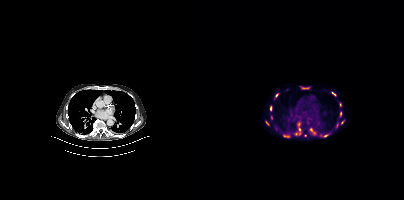
Paired axial CT (left) and PSMA PET (right), 18F tracer. Coordinates are pixels of the whole 404×200 image, on the PET (right) panel. (showing 15 of 18 foci) PSMA-avid tumor lesion bounding boxes (x0,y0,x1,y1): [300,86,310,89]; [310,128,315,134]; [331,92,336,96]; [275,93,278,97]; [340,111,341,116]; [270,106,271,110]; [298,122,300,126]; [324,134,328,137]; [284,135,289,137]. Small PSMA-avid foci (2 to 4 PET voxels across) near (center x, center y): (299, 129); (340, 104); (296, 134); (267, 122); (337, 124); (342, 122).